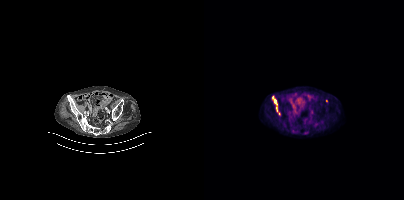
{"modality":"PSMA PET/CT","view":"axial","tracer":"18F-PSMA","image_size":[404,200],"boxes_on":"pet_panel","coord_format":"x0,y0,x1,y1","lesion_bboxes":[[272,97,277,105]],"small_foci_centers":[[276,108]]}